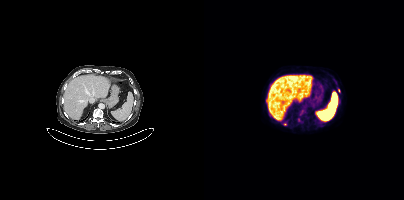
Coordinates are pixels of the whole 404×200 image, on the PET (right) panel. (showing 2 of 4 foci) Small PSMA-avid foci (2 to 4 PET voxels across) near (center x, center y): (338, 90) | (285, 124).